- Paired axial CT (left) and PSMA PET (right), 18F-PSMA tracer
- slice position z = -259 mm
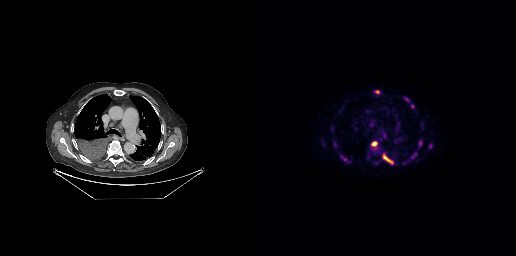
Findings: Coordinates are pixels of the whole 516×256 image, on the PET (right) panel. (showing 8 of 10 foci) PSMA-avid tumor lesion bounding boxes (x0,y0,x1,y1): [382,153,393,164], [371,141,377,147], [404,97,409,101], [411,104,414,108]. Small PSMA-avid foci (2 to 4 PET voxels across) near (center x, center y): (367, 111), (377, 92), (345, 159), (335, 144).